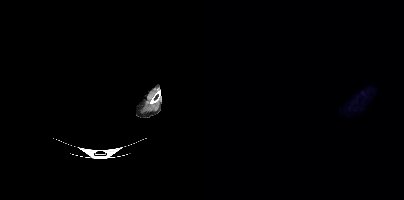
Technique: Two-panel axial: CT | PSMA PET, [18F]PSMA-1007 tracer. acquired on Siemens Biograph mCT Flow 20. slice position z = 358 mm.
Note: Privacy masking over the head, with the pixels inside a rectangle set to black.
Findings: No PSMA-avid tumor lesions on this slice.